Two-panel axial: CT | PSMA PET, 18F tracer. Acquired on Siemens Biograph mCT Flow 20. Slice position z = -1545 mm. PET matrix 200×200, 4.1 mm in-plane voxel size.
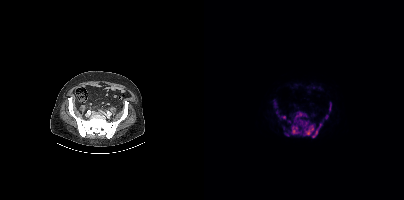
Coordinates are pixels of the whole 404×200 image, on the PET (right) panel. (showing 7 of 9 foci) PSMA-avid tumor lesion bounding boxes (x0,y0,x1,y1): [291,111,322,137] [329,102,331,111] [325,115,328,119]. Small PSMA-avid foci (2 to 4 PET voxels across) near (center x, center y): (283, 117) (286, 134) (289, 121) (276, 112).